modality: PSMA PET/CT | tracer: 18F | view: axial
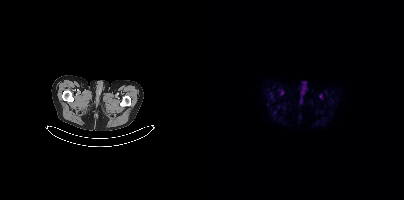
No PSMA-avid tumor lesions on this slice.